- Left: CT. Right: PSMA PET, same axial level, 18F tracer
- slice position z = -1355 mm
- PET matrix 200×200, 4.1 mm in-plane voxel size
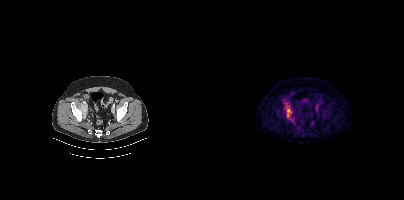
Findings: Coordinates are pixels of the whole 404×200 image, on the PET (right) panel. PSMA-avid tumor lesion bounding box (x0, y0)-(x1, y1): (286, 105)-(291, 117).